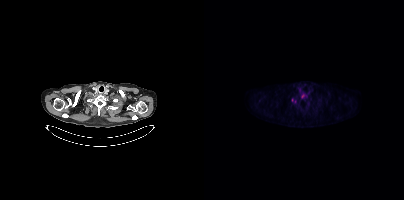
modality: PSMA PET/CT | tracer: 18F-PSMA | view: axial | PET matrix: 200×200
Coordinates are pixels of the whole 404×200 image, on the PET (right) panel. PSMA-avid tumor lesion bounding boxes (x1, y1, x2, y2): x1=301 y1=94 x2=307 y2=98; x1=291 y1=98 x2=296 y2=103.